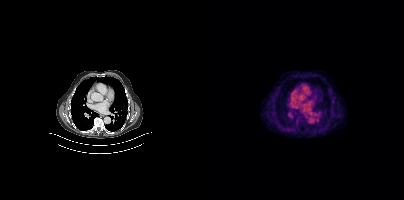
modality: PSMA PET/CT | tracer: 18F-PSMA | view: axial
No PSMA-avid tumor lesions on this slice.